Left: CT. Right: PSMA PET, same axial level, [18F]PSMA-1007 tracer. PET matrix 200×200, 4.1 mm in-plane voxel size.
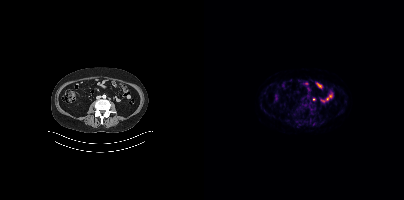
Only PSMA-avid lesion pieces thinner than 2 PET voxels on this slice (not listed).